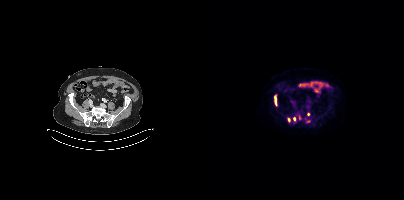
Coordinates are pixels of the whole 404×200 image, on the PET (right) panel. PSMA-avid tumor lesion bounding boxes (x0,y0,x1,y1): [274,95,277,105] [293,117,295,121] [287,118,290,122]. Small PSMA-avid foci (2 to 4 PET voxels across) near (center x, center y): (308, 114) (299, 117) (308, 121). Paired axial CT (left) and PSMA PET (right), [18F]PSMA-1007 tracer. Acquired on Siemens Biograph mCT Flow 20. PET matrix 200×200, 4.1 mm in-plane voxel size.